Two-panel axial: CT | PSMA PET, 68Ga-PSMA tracer. Slice 112 of 263.
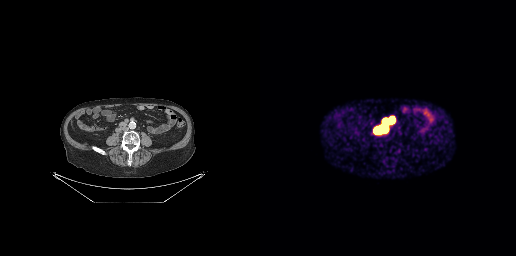
Coordinates are pixels of the whole 516×256 image, on the PET (right) panel. PSMA-avid tumor lesion bounding boxes:
| # | x0 | y0 | x1 | y1 |
|---|---|---|---|---|
| 1 | 374 | 126 | 386 | 132 |
| 2 | 383 | 118 | 394 | 124 |